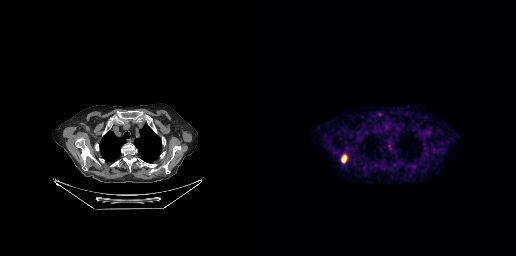
Coordinates are pixels of the whole 516×256 image, on the PET (right) panel. PSMA-avid tumor lesion bounding box (x0,y0,x1,y1): [341,155,346,162].